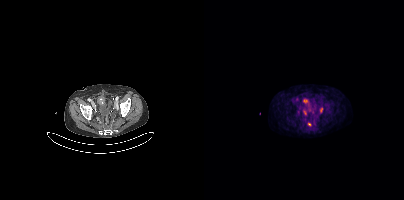
Two-panel axial: CT | PSMA PET, [18F]PSMA-1007 tracer. Acquired on Siemens Biograph mCT Flow 20.
Coordinates are pixels of the whole 404×200 image, on the PET (right) panel. PSMA-avid tumor lesion bounding boxes (partial; 1 more focus not listed):
| # | x0 | y0 | x1 | y1 |
|---|---|---|---|---|
| 1 | 320 | 107 | 322 | 113 |
Small PSMA-avid foci (2 to 4 PET voxels across) near (center x, center y): (304, 112); (309, 124).